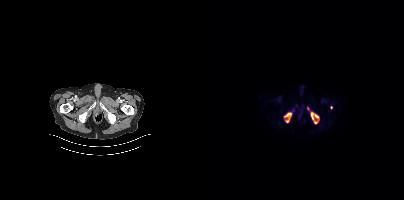
modality: PSMA PET/CT | tracer: [18F]PSMA-1007 | view: axial | PET matrix: 200×200
Coordinates are pixels of the whole 404×200 image, on the PET (right) panel. (showing 3 of 4 foci) PSMA-avid tumor lesion bounding boxes (x1, y1, x2, y2): x1=311 y1=112 x2=318 y2=123; x1=284 y1=113 x2=291 y2=122. Small PSMA-avid focus (2 to 4 PET voxels across) near (center x, center y): (331, 107).